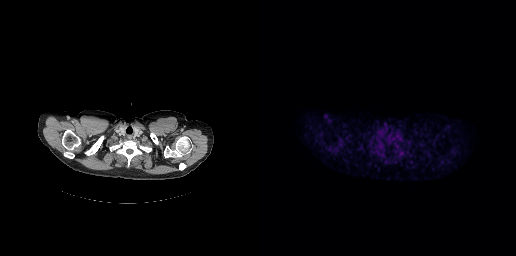
{"modality":"PSMA PET/CT","view":"axial","tracer":"18F","image_size":[516,256],"boxes_on":"pet_panel","coord_format":"x0,y0,x1,y1","psma_avid_lesions":false}